Technique: Left: CT. Right: PSMA PET, same axial level, 18F-PSMA tracer. slice 340 of 409. PET matrix 200×200, 4.1 mm in-plane voxel size.
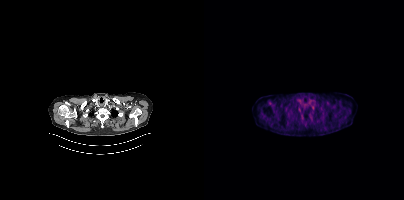
Findings: No tumor lesions annotated on this slice.